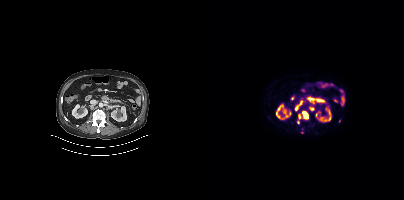
Coordinates are pixels of the whole 404×200 image, on the PET (right) panel. PSMA-avid tumor lesion bounding boxes (x0, y0)-(x1, y1): (302, 111)-(308, 119) | (295, 102)-(302, 110) | (298, 114)-(300, 118). Small PSMA-avid foci (2 to 4 PET voxels across) near (center x, center y): (312, 109) | (298, 122).